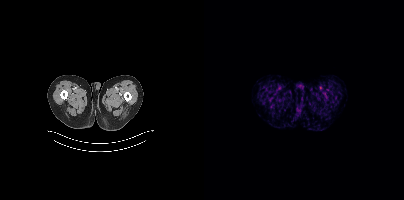
Negative for PSMA-avid disease on this slice.
modality: PSMA PET/CT | tracer: 18F-PSMA | view: axial